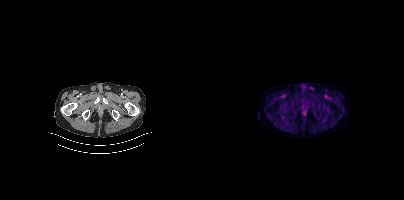
Left: CT. Right: PSMA PET, same axial level, 18F-PSMA tracer. This slice has no annotated PSMA-avid lesion.